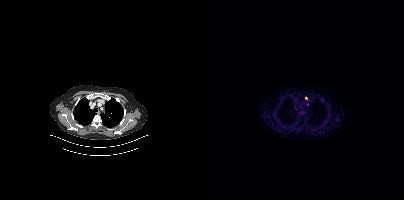
Left: CT. Right: PSMA PET, same axial level, 18F tracer. Acquired on Siemens Biograph mCT Flow 20. Coordinates are pixels of the whole 404×200 image, on the PET (right) panel. Small PSMA-avid focus (2 to 4 PET voxels across) near (center x, center y): (306, 98).